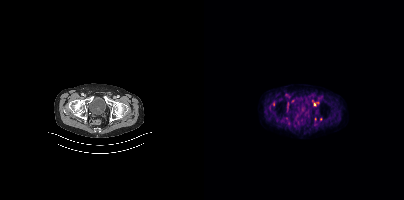
Left: CT. Right: PSMA PET, same axial level, [18F]PSMA-1007 tracer. Slice 64 of 407. Coordinates are pixels of the whole 404×200 image, on the PET (right) panel. Small PSMA-avid foci (2 to 4 PET voxels across) near (center x, center y): (320, 119); (314, 104); (315, 119).